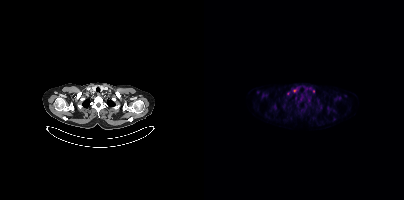
Coordinates are pixels of the whole 404×200 image, on the PET (right) panel. Small PSMA-avid foci (2 to 4 PET voxels across) near (center x, center y): (294, 90); (313, 91); (287, 93).